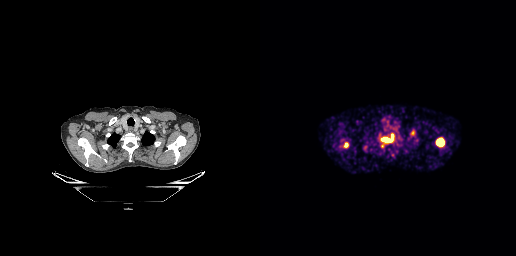
Coordinates are pixels of the whole 516×256 image, on the PET (right) panel. (showing 5 of 6 foci) PSMA-avid tumor lesion bounding boxes (x0, y0)-(x1, y1): (436, 138)-(443, 146); (381, 137)-(391, 141); (344, 142)-(348, 147). Small PSMA-avid foci (2 to 4 PET voxels across) near (center x, center y): (412, 132); (392, 136).